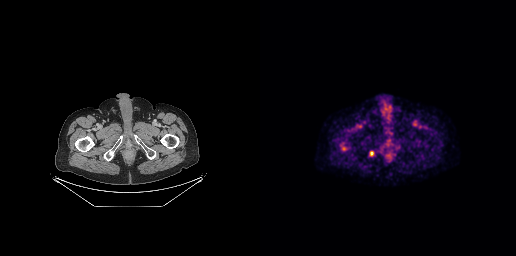
- Two-panel axial: CT | PSMA PET, [18F]PSMA-1007 tracer
- slice 38 of 263
Findings: Coordinates are pixels of the whole 516×256 image, on the PET (right) panel. PSMA-avid tumor lesion bounding box (x1, y1, x2, y2): x1=370 y1=151 x2=373 y2=156. Small PSMA-avid focus (2 to 4 PET voxels across) near (center x, center y): (342, 148).